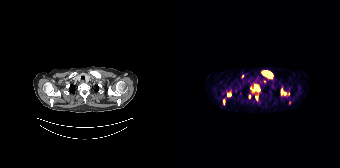
Coordinates are pixels of the whole 340×168 image, on the PET (right) panel. (showing 9 of 10 foci) PSMA-avid tumor lesion bounding boxes (x0, y0)-(x1, y1): (250, 85)-(258, 91); (262, 71)-(272, 76); (281, 89)-(282, 94). Small PSMA-avid foci (2 to 4 PET voxels across) near (center x, center y): (228, 94); (256, 97); (264, 81); (284, 93); (249, 96); (223, 101).